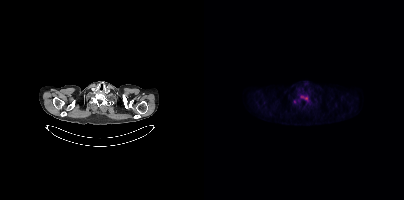
{"modality":"PSMA PET/CT","view":"axial","tracer":"18F","image_size":[404,200],"boxes_on":"pet_panel","coord_format":"x0,y0,x1,y1","lesion_bboxes":[[300,95,309,102]],"small_foci_centers":[[294,101]]}